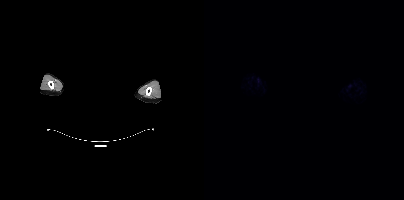
Technique: Paired axial CT (left) and PSMA PET (right), 18F tracer. slice position z = 482 mm.
Note: Head region blanked for anonymization (face removed).
Findings: No PSMA-avid tumor lesions on this slice.